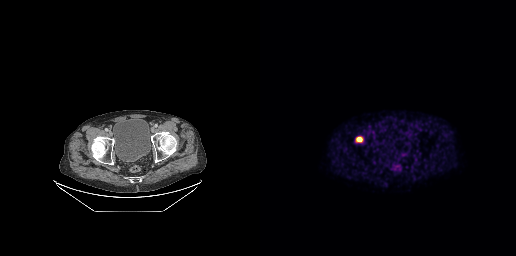
Findings: Coordinates are pixels of the whole 516×256 image, on the PET (right) panel. PSMA-avid tumor lesion bounding box (x1, y1, x2, y2): x1=357 y1=137 x2=361 y2=141.
Technique: Paired axial CT (left) and PSMA PET (right), 18F-PSMA tracer. slice 86 of 299. PET matrix 256×256, 2.7 mm in-plane voxel size.